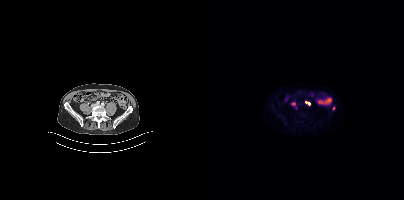
- Paired axial CT (left) and PSMA PET (right), 18F tracer
- slice position z = -1462 mm
- PET matrix 200×200, 4.1 mm in-plane voxel size
Findings: Coordinates are pixels of the whole 404×200 image, on the PET (right) panel. PSMA-avid tumor lesion bounding box (x0, y0)-(x1, y1): (305, 101)-(310, 105). Small PSMA-avid foci (2 to 4 PET voxels across) near (center x, center y): (333, 108); (293, 103).